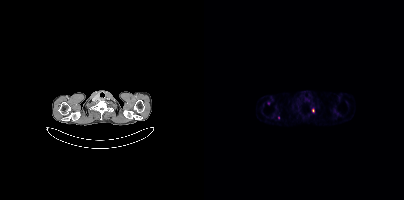
Left: CT. Right: PSMA PET, same axial level, 68Ga tracer. Acquired on Siemens Biograph mCT Flow 20. Coordinates are pixels of the whole 404×200 image, on the PET (right) panel. (showing 2 of 3 foci) Small PSMA-avid foci (2 to 4 PET voxels across) near (center x, center y): (313, 110) | (278, 117).